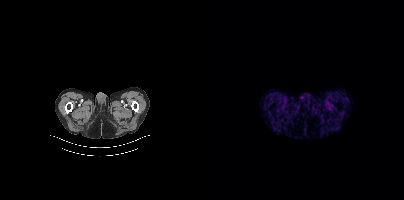
- Paired axial CT (left) and PSMA PET (right), 68Ga-PSMA tracer
Findings: No PSMA-avid tumor lesions on this slice.